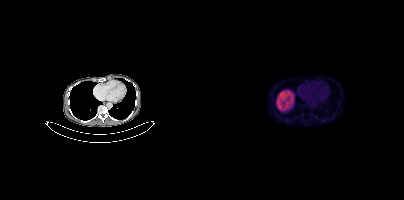
Coordinates are pixels of the whole 404×200 image, on the PET (right) panel. PSMA-avid tumor lesion bounding box (x0,y0,x1,y1): [321,118,325,121]. Small PSMA-avid foci (2 to 4 PET voxels across) near (center x, center y): (302, 114); (315, 116). Left: CT. Right: PSMA PET, same axial level, [18F]PSMA-1007 tracer. Acquired on Siemens Biograph mCT Flow 20. Slice position z = -104 mm. PET matrix 200×200, 4.1 mm in-plane voxel size.